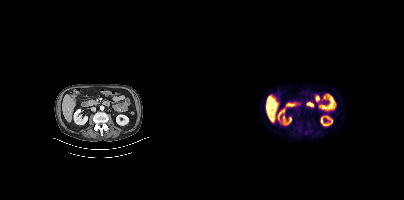
{"modality":"PSMA PET/CT","view":"axial","tracer":"18F","image_size":[404,200],"boxes_on":"pet_panel","coord_format":"x0,y0,x1,y1","psma_avid_lesions":false}